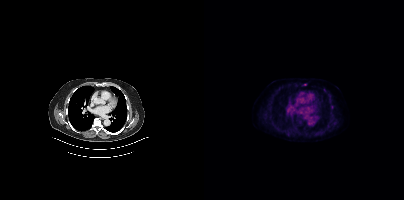
- Paired axial CT (left) and PSMA PET (right), [18F]PSMA-1007 tracer
- acquired on Siemens Biograph mCT Flow 20
- PET matrix 200×200, 4.1 mm in-plane voxel size
Findings: Coordinates are pixels of the whole 404×200 image, on the PET (right) panel. Small PSMA-avid focus (2 to 4 PET voxels across) near (center x, center y): (305, 84).